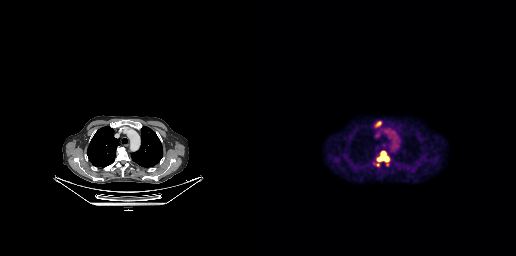
Technique: Left: CT. Right: PSMA PET, same axial level, [18F]PSMA-1007 tracer. acquired on GE Discovery 690. PET matrix 256×256, 2.7 mm in-plane voxel size.
Findings: Coordinates are pixels of the whole 516×256 image, on the PET (right) panel. (showing 2 of 3 foci) PSMA-avid tumor lesion bounding boxes (x0,y0,x1,y1): [377,151,388,161] [375,121,381,127].